modality: PSMA PET/CT | tracer: [18F]PSMA-1007 | view: axial
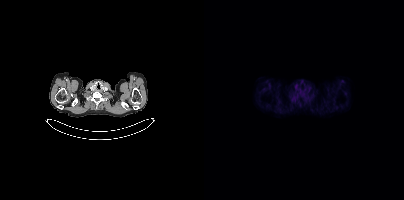
No tumor lesions annotated on this slice.